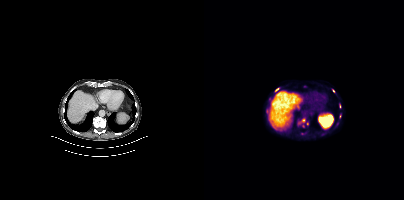
- Two-panel axial: CT | PSMA PET, 18F tracer
- acquired on Siemens Biograph mCT Flow 20
- slice position z = -592 mm
Findings: Coordinates are pixels of the whole 404×200 image, on the PET (right) panel. (showing 5 of 7 foci) PSMA-avid tumor lesion bounding boxes (x1, y1, x2, y2): x1=266 y1=109 x2=268 y2=113; x1=339 y1=104 x2=341 y2=108. Small PSMA-avid foci (2 to 4 PET voxels across) near (center x, center y): (276, 89); (340, 116); (333, 91).